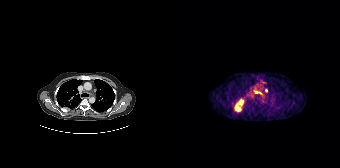
Paired axial CT (left) and PSMA PET (right), [68Ga]Ga-PSMA-11 tracer. Coordinates are pixels of the whole 340×168 image, on the PET (right) panel. PSMA-avid tumor lesion bounding boxes (x1, y1, x2, y2): x1=234 y1=98 x2=244 y2=111; x1=254 y1=90 x2=262 y2=94. Small PSMA-avid focus (2 to 4 PET voxels across) near (center x, center y): (266, 90).